The head region is masked for de-identification. Left: CT. Right: PSMA PET, same axial level, 18F-PSMA tracer. Acquired on Siemens Biograph mCT Flow 20.
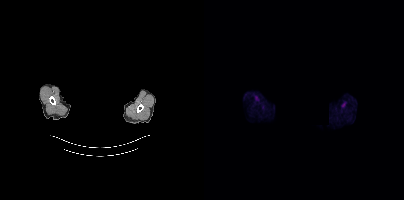
This slice has no annotated PSMA-avid lesion.